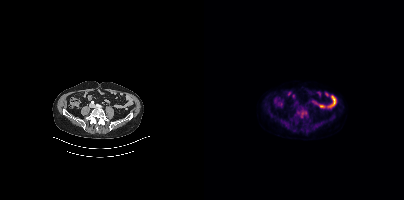
Coordinates are pixels of the whole 404×200 image, on the PET (right) panel. PSMA-avid tumor lesion bounding box (x1, y1, x2, y2): x1=299 y1=110 x2=306 y2=117. Paired axial CT (left) and PSMA PET (right), [18F]PSMA-1007 tracer. Acquired on Siemens Biograph mCT Flow 20. Slice 142 of 409.